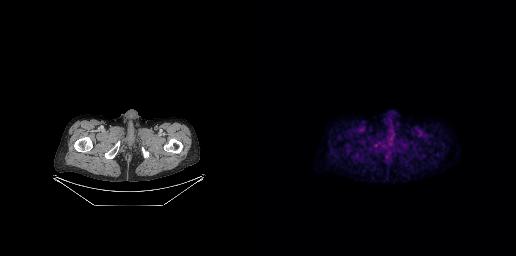
This slice has no annotated PSMA-avid lesion.